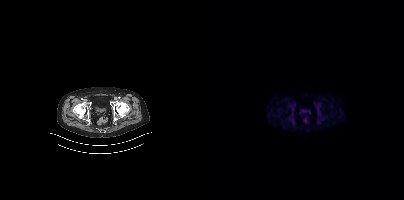
No PSMA-avid tumor lesions on this slice.